- Two-panel axial: CT | PSMA PET, 68Ga tracer
- slice 265 of 397
- PET matrix 200×200, 4.1 mm in-plane voxel size
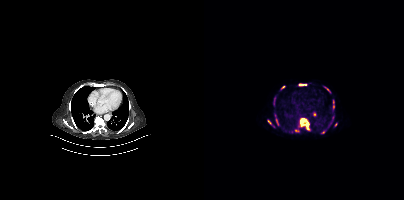
Findings: Coordinates are pixels of the whole 404×200 image, on the PET (right) panel. (showing 10 of 14 foci) PSMA-avid tumor lesion bounding boxes (x0,y0,x1,y1): [300,118,309,128] [299,84,306,85] [325,87,330,92] [273,98,275,103] [333,100,334,104] [268,120,271,124]. Small PSMA-avid foci (2 to 4 PET voxels across) near (center x, center y): (282, 87) (276, 120) (296, 130) (333, 116).